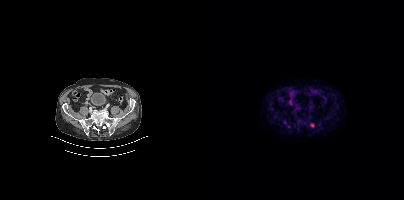
Only PSMA-avid lesion pieces thinner than 2 PET voxels on this slice (not listed).